- Left: CT. Right: PSMA PET, same axial level, 18F-PSMA tracer
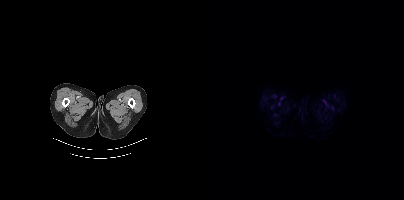
Findings: No PSMA-avid tumor lesions on this slice.